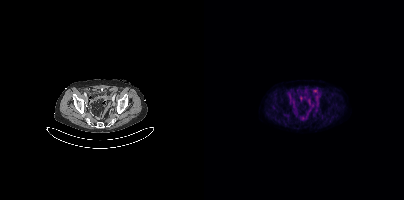
{"modality":"PSMA PET/CT","view":"axial","tracer":"18F-PSMA","image_size":[404,200],"boxes_on":"pet_panel","coord_format":"x0,y0,x1,y1","psma_avid_lesions":false}